Technique: Paired axial CT (left) and PSMA PET (right), 18F-PSMA tracer. acquired on Siemens Biograph 64-4R TruePoint. PET matrix 168×168, 4.1 mm in-plane voxel size.
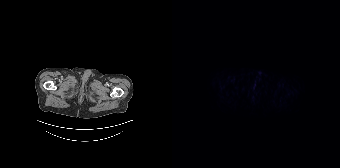
Findings: No tumor lesions annotated on this slice.